- Left: CT. Right: PSMA PET, same axial level, 18F-PSMA tracer
- acquired on Siemens Biograph mCT Flow 20
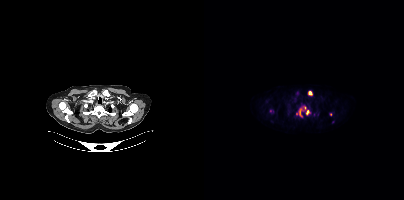
Findings: Coordinates are pixels of the whole 404×200 image, on the PET (right) panel. (showing 6 of 7 foci) PSMA-avid tumor lesion bounding boxes (x1, y1, x2, y2): x1=308 y1=91 x2=312 y2=95; x1=299 y1=108 x2=302 y2=116; x1=306 y1=110 x2=309 y2=114. Small PSMA-avid foci (2 to 4 PET voxels across) near (center x, center y): (305, 107); (296, 113); (330, 114).